Two-panel axial: CT | PSMA PET, 18F tracer. Acquired on Siemens Biograph mCT Flow 20. Slice 63 of 454. PET matrix 200×200, 4.1 mm in-plane voxel size.
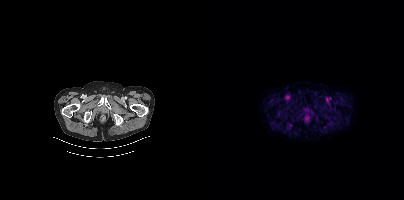
No tumor lesions annotated on this slice.